Two-panel axial: CT | PSMA PET, [18F]PSMA-1007 tracer. Slice position z = -1414 mm.
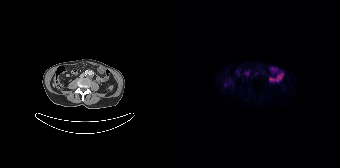
No PSMA-avid tumor lesions on this slice.